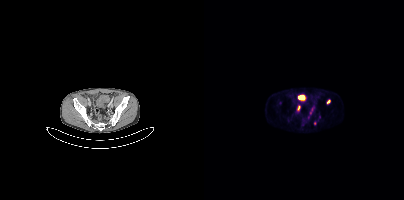
Coordinates are pixels of the whole 404×200 image, on the PET (right) panel. (showing 4 of 5 foci) PSMA-avid tumor lesion bounding boxes (x0,y0,x1,y1): [309,106,314,114]; [297,106,299,111]. Small PSMA-avid foci (2 to 4 PET voxels across) near (center x, center y): (328, 101); (314, 123).